- Left: CT. Right: PSMA PET, same axial level, 18F-PSMA tracer
- slice position z = 378 mm
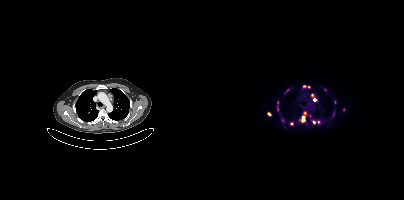
Findings: Coordinates are pixels of the whole 404×200 image, on the PET (right) panel. (showing 15 of 18 foci) PSMA-avid tumor lesion bounding boxes (x0, y0)-(x1, y1): (301, 116)-(305, 122) | (311, 94)-(315, 100) | (303, 85)-(310, 87) | (281, 118)-(284, 122). Small PSMA-avid foci (2 to 4 PET voxels across) near (center x, center y): (313, 121) | (318, 121) | (344, 109) | (335, 102) | (269, 114) | (333, 113) | (325, 89) | (288, 90) | (304, 113) | (292, 123) | (277, 109).